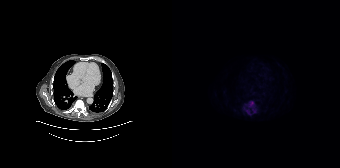
{"modality":"PSMA PET/CT","view":"axial","tracer":"18F","image_size":[340,168],"boxes_on":"pet_panel","coord_format":"x0,y0,x1,y1","lesion_bboxes":[[249,101,253,106]],"small_foci_centers":[[247,111],[254,111]]}